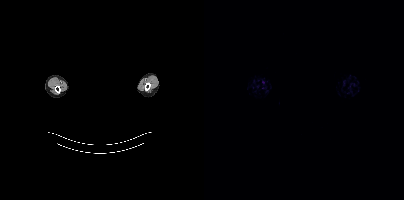
{"modality":"PSMA PET/CT","view":"axial","tracer":"18F-PSMA","image_size":[404,200],"boxes_on":"pet_panel","coord_format":"x0,y0,x1,y1","psma_avid_lesions":false,"redaction":"facial region redacted"}